Left: CT. Right: PSMA PET, same axial level, 18F-PSMA tracer. Acquired on Siemens Biograph mCT Flow 20. PET matrix 200×200, 4.1 mm in-plane voxel size.
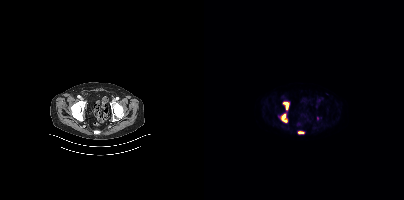
Coordinates are pixels of the whole 404×200 image, on the PET (right) panel. PSMA-avid tumor lesion bounding boxes:
| # | x0 | y0 | x1 | y1 |
|---|---|---|---|---|
| 1 | 281 | 114 | 287 | 122 |
| 2 | 283 | 102 | 288 | 109 |
| 3 | 298 | 131 | 303 | 133 |